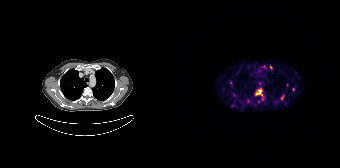
Coordinates are pixels of the whole 340×168 image, on the PET (right) panel. PSMA-avid tumor lesion bounding boxes (partial; 1 more focus not listed):
| # | x0 | y0 | x1 | y1 |
|---|---|---|---|---|
| 1 | 255 | 89 | 262 | 95 |
| 2 | 280 | 95 | 284 | 100 |
Small PSMA-avid foci (2 to 4 PET voxels across) near (center x, center y): (293, 89); (271, 67); (287, 84); (248, 100).
Two-panel axial: CT | PSMA PET, 68Ga tracer. PET matrix 168×168, 4.1 mm in-plane voxel size.